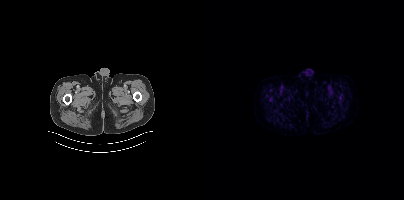
Only PSMA-avid lesion pieces thinner than 2 PET voxels on this slice (not listed). Two-panel axial: CT | PSMA PET, [18F]PSMA-1007 tracer. Acquired on Siemens Biograph mCT Flow 20. Slice position z = -936 mm. PET matrix 200×200, 4.1 mm in-plane voxel size.